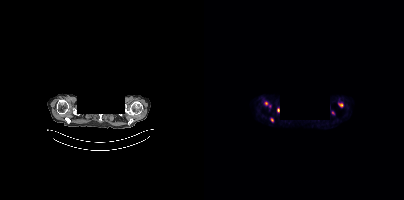
Technique: Two-panel axial: CT | PSMA PET, 18F-PSMA tracer. PET matrix 200×200, 4.1 mm in-plane voxel size.
Note: Any black rectangle over the head is a privacy mask, not anatomy.
Findings: Coordinates are pixels of the whole 404×200 image, on the PET (right) panel. PSMA-avid tumor lesion bounding boxes (x1, y1, x2, y2): x1=338 y1=103 x2=343 y2=107; x1=264 y1=101 x2=268 y2=105; x1=277 y1=108 x2=279 y2=112. Small PSMA-avid foci (2 to 4 PET voxels across) near (center x, center y): (272, 119); (270, 106); (333, 112).